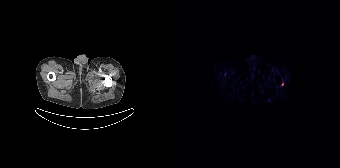
Findings: Coordinates are pixels of the whole 340×168 image, on the PET (right) panel. Small PSMA-avid focus (2 to 4 PET voxels across) near (center x, center y): (282, 83).
- Two-panel axial: CT | PSMA PET, 18F-PSMA tracer
- slice 9 of 165